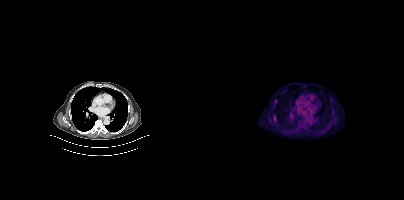
Coordinates are pixels of the whole 404×200 image, on the PET (right) panel. Small PSMA-avid focus (2 to 4 PET voxels across) near (center x, center y): (274, 118).
modality: PSMA PET/CT | tracer: 18F-PSMA | view: axial